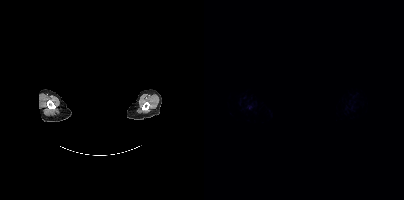
- Paired axial CT (left) and PSMA PET (right), 18F-PSMA tracer
- slice 499 of 508
- facial anatomy redacted by setting a rectangular region of the head to black
Findings: This slice has no annotated PSMA-avid lesion.